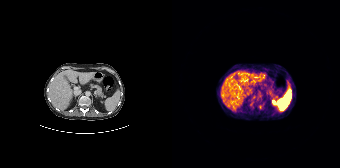
{"modality":"PSMA PET/CT","view":"axial","tracer":"68Ga-PSMA","image_size":[340,168],"boxes_on":"pet_panel","coord_format":"x0,y0,x1,y1","partial":true,"lesion_bboxes":[]}